modality: PSMA PET/CT | tracer: [18F]PSMA-1007 | view: axial
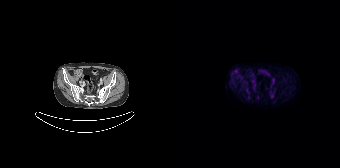
Coordinates are pixels of the whole 340×168 image, on the PET (right) panel. Small PSMA-avid foci (2 to 4 PET voxels across) near (center x, center y): (246, 90) / (257, 97) / (270, 91).